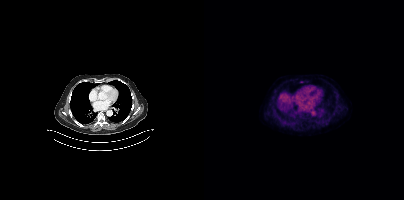
Left: CT. Right: PSMA PET, same axial level, 18F-PSMA tracer. Coordinates are pixels of the whole 404×200 image, on the PET (right) panel. Small PSMA-avid focus (2 to 4 PET voxels across) near (center x, center y): (301, 81).